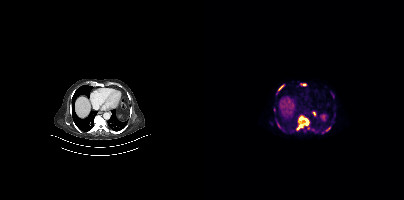
{"modality":"PSMA PET/CT","view":"axial","tracer":"68Ga-PSMA","image_size":[404,200],"boxes_on":"pet_panel","coord_format":"x0,y0,x1,y1","partial":true,"lesion_bboxes":[[296,116,309,130],[276,120,283,130],[278,85,283,90],[326,127,330,130]],"small_foci_centers":[[304,84]]}